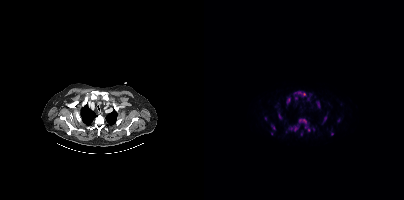
Coordinates are pixels of the whole 404×200 image, on the PET (right) panel. (showing 11 of 13 foci) PSMA-avid tumor lesion bounding boxes (x0, y0)-(x1, y1): (288, 118)-(310, 131); (294, 91)-(306, 96); (286, 97)-(290, 104); (271, 124)-(275, 130); (323, 116)-(326, 122); (317, 102)-(319, 107). Small PSMA-avid foci (2 to 4 PET voxels across) near (center x, center y): (296, 98); (332, 134); (308, 99); (265, 118); (338, 120).